Left: CT. Right: PSMA PET, same axial level, 68Ga-PSMA tracer. Acquired on Siemens Biograph mCT Flow 20. PET matrix 200×200, 4.1 mm in-plane voxel size.
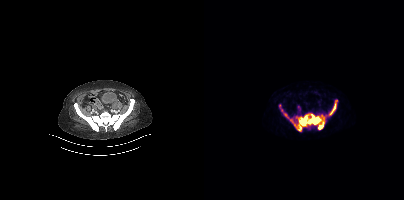
Coordinates are pixels of the whole 404×200 image, on the PET (right) panel. PSMA-avid tumor lesion bounding boxes (x0,y0,x1,y1): [291,114,325,130], [328,100,337,116], [279,105,289,118].